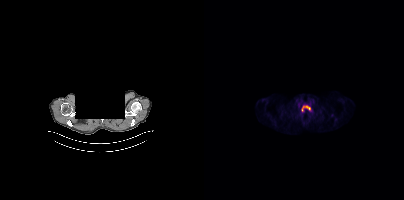
Findings: Coordinates are pixels of the whole 404×200 image, on the PET (right) panel. PSMA-avid tumor lesion bounding box (x1, y1, x2, y2): x1=301 y1=105 x2=310 y2=111.
Technique: Paired axial CT (left) and PSMA PET (right), 18F tracer. acquired on Siemens Biograph mCT Flow 20. slice 336 of 405.
Note: A rectangle over the head was blacked out to remove identifiable facial features.